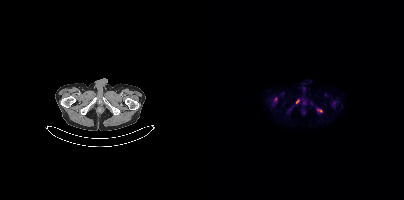
Technique: Left: CT. Right: PSMA PET, same axial level, [18F]PSMA-1007 tracer. acquired on Siemens Biograph mCT Flow 20. PET matrix 200×200, 4.1 mm in-plane voxel size.
Findings: Coordinates are pixels of the whole 404×200 image, on the PET (right) panel. PSMA-avid tumor lesion bounding box (x0,y0,x1,y1): [317,109,322,112]. Small PSMA-avid foci (2 to 4 PET voxels across) near (center x, center y): (297, 101); (275, 99).